Paired axial CT (left) and PSMA PET (right), 18F tracer. Acquired on Siemens Biograph mCT Flow 20. PET matrix 200×200, 4.1 mm in-plane voxel size.
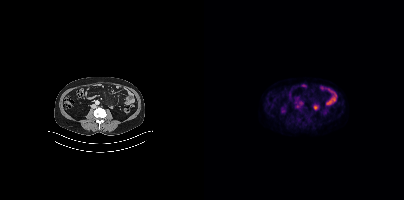
This slice has no annotated PSMA-avid lesion.